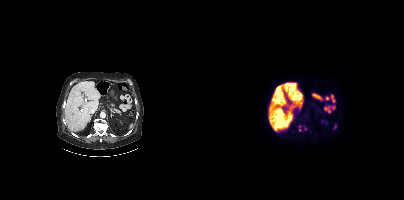
{"modality":"PSMA PET/CT","view":"axial","tracer":"18F-PSMA","image_size":[404,200],"boxes_on":"pet_panel","coord_format":"x0,y0,x1,y1","partial":true,"lesion_bboxes":[]}